- Paired axial CT (left) and PSMA PET (right), 68Ga-PSMA tracer
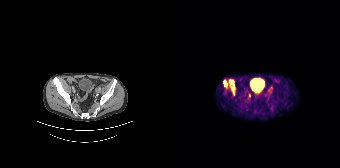
Findings: Coordinates are pixels of the whole 340×168 image, on the PET (right) panel. (showing 3 of 6 foci) PSMA-avid tumor lesion bounding boxes (x0, y0)-(x1, y1): (229, 79)-(235, 95); (223, 80)-(227, 87). Small PSMA-avid focus (2 to 4 PET voxels across) near (center x, center y): (249, 95).